Two-panel axial: CT | PSMA PET, 18F tracer. Slice 264 of 401. PET matrix 200×200, 4.1 mm in-plane voxel size.
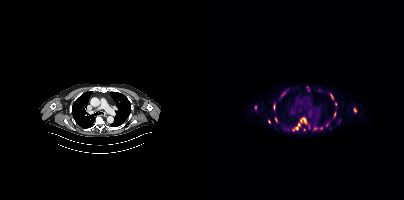
Coordinates are pixels of the whole 404×200 image, on the PET (right) panel. (showing 12 of 16 foci) PSMA-avid tumor lesion bounding boxes (x0, y0)-(x1, y1): (293, 123)-(300, 130); (300, 118)-(306, 123); (281, 92)-(285, 96); (330, 94)-(333, 99); (354, 108)-(356, 112); (334, 112)-(335, 116). Small PSMA-avid foci (2 to 4 PET voxels across) near (center x, center y): (276, 119); (321, 128); (335, 104); (315, 128); (269, 121); (326, 124).